Left: CT. Right: PSMA PET, same axial level, 18F tracer. PET matrix 200×200, 4.1 mm in-plane voxel size.
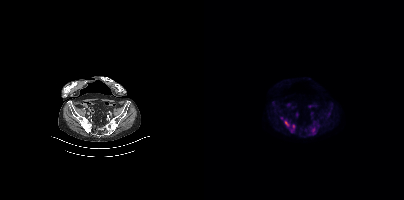
Coordinates are pixels of the whole 404×200 image, on the PET (right) panel. PSMA-avid tumor lesion bounding boxes:
| # | x0 | y0 | x1 | y1 |
|---|---|---|---|---|
| 1 | 290 | 125 | 294 | 130 |
| 2 | 285 | 121 | 289 | 126 |
| 3 | 313 | 121 | 317 | 124 |
Small PSMA-avid foci (2 to 4 PET voxels across) near (center x, center y): (313, 130); (281, 117).